Technique: Left: CT. Right: PSMA PET, same axial level, 18F tracer. acquired on Siemens Biograph mCT Flow 20. PET matrix 200×200, 4.1 mm in-plane voxel size.
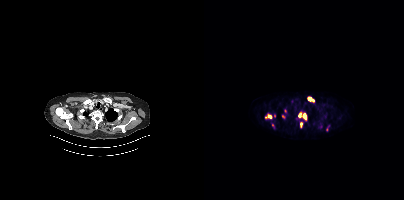
Findings: Coordinates are pixels of the whole 404×200 image, on the PET (right) panel. (showing 5 of 9 foci) PSMA-avid tumor lesion bounding boxes (x0,y0,x1,y1): [298,112,306,120]; [307,96,314,102]; [265,114,272,118]; [300,122,302,127]. Small PSMA-avid focus (2 to 4 PET voxels across) near (center x, center y): (283, 116).